Technique: Left: CT. Right: PSMA PET, same axial level, 18F tracer.
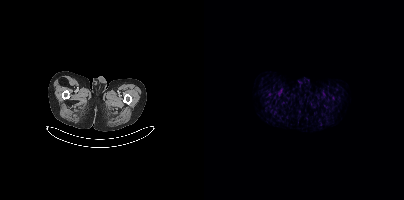
Findings: This slice has no annotated PSMA-avid lesion.